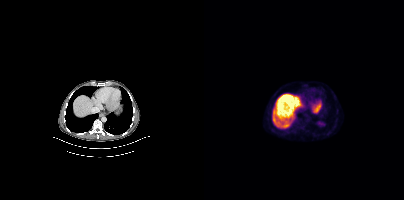
Two-panel axial: CT | PSMA PET, 18F-PSMA tracer. Slice 263 of 435. PET matrix 200×200, 4.1 mm in-plane voxel size. This slice has no annotated PSMA-avid lesion.